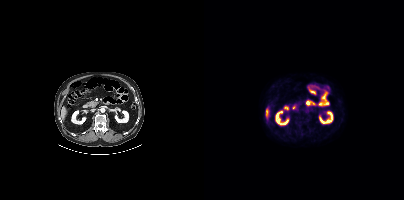
modality: PSMA PET/CT | tracer: 18F | view: axial | PET matrix: 200×200
No tumor lesions annotated on this slice.